modality: PSMA PET/CT | tracer: [18F]PSMA-1007 | view: axial | PET matrix: 200×200
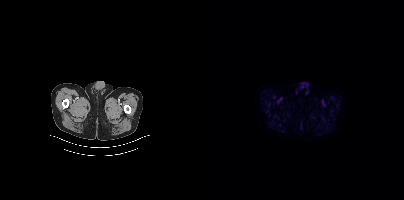
This slice has no annotated PSMA-avid lesion.